Two-panel axial: CT | PSMA PET, [68Ga]Ga-PSMA-11 tracer. Head region blanked for anonymization (face removed).
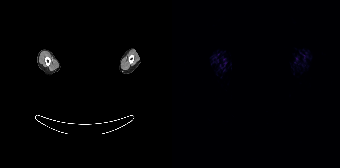
Negative for PSMA-avid disease on this slice.